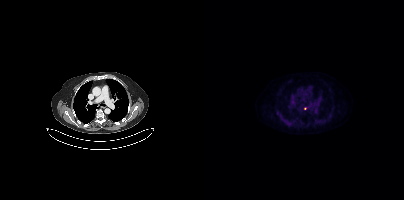
Coordinates are pixels of the whole 404×200 image, on the PET (right) panel. (showing 1 of 2 foci) Small PSMA-avid focus (2 to 4 PET voxels across) near (center x, center y): (304, 108). Paired axial CT (left) and PSMA PET (right), 18F-PSMA tracer. Slice 284 of 395.